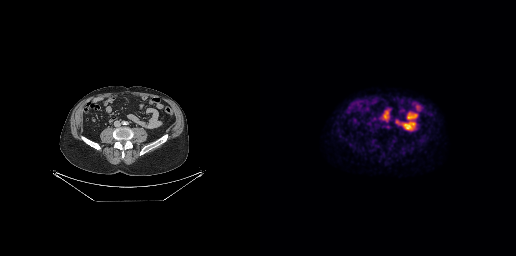
{"image_size":[516,256],"boxes_on":"pet_panel","coord_format":"x0,y0,x1,y1","lesion_bboxes":[],"small_foci_centers":[[388,126]],"modality":"PSMA PET/CT","view":"axial","tracer":"18F-PSMA"}